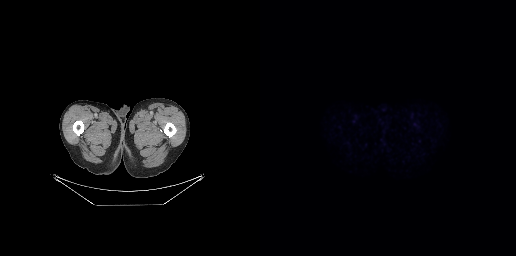
modality: PSMA PET/CT | tracer: 18F | view: axial | PET matrix: 256×256
No PSMA-avid tumor lesions on this slice.